Technique: Two-panel axial: CT | PSMA PET, 18F tracer.
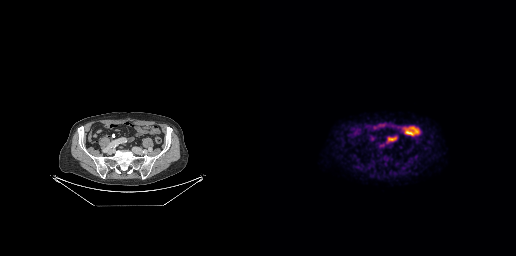
Findings: This slice has no annotated PSMA-avid lesion.